Left: CT. Right: PSMA PET, same axial level, [18F]PSMA-1007 tracer. Slice 141 of 413.
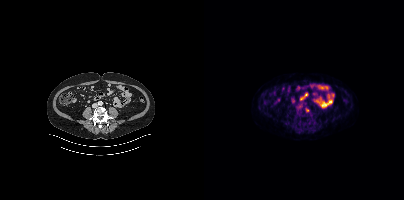
Coordinates are pixels of the whole 404×200 image, on the PET (right) panel. Small PSMA-avid focus (2 to 4 PET voxels across) near (center x, center y): (307, 110).